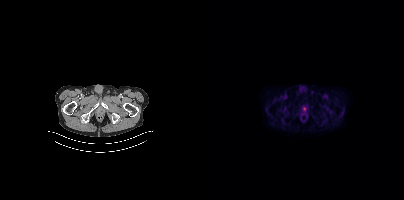
Findings: Coordinates are pixels of the whole 404×200 image, on the PET (right) panel. Small PSMA-avid focus (2 to 4 PET voxels across) near (center x, center y): (304, 108).
Technique: Left: CT. Right: PSMA PET, same axial level, 18F-PSMA tracer. acquired on Siemens Biograph mCT Flow 20.